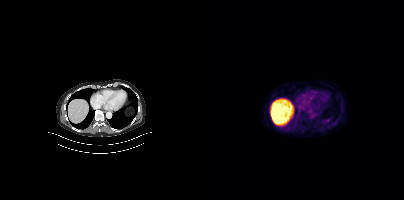
No PSMA-avid tumor lesions on this slice.